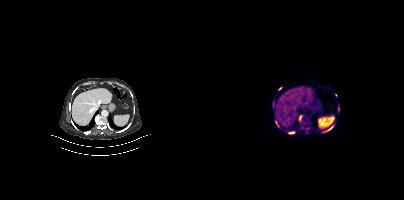
{"modality":"PSMA PET/CT","view":"axial","tracer":"68Ga-PSMA","image_size":[404,200],"boxes_on":"pet_panel","coord_format":"x0,y0,x1,y1","partial":true,"lesion_bboxes":[[321,127,332,132],[299,115,302,120],[288,131,294,133],[275,120,278,125],[338,107,339,111]],"small_foci_centers":[[280,88],[273,102],[333,125],[335,94]]}